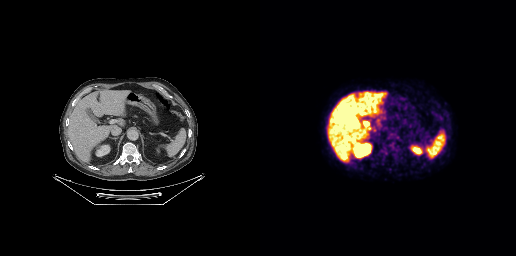
Left: CT. Right: PSMA PET, same axial level, 18F-PSMA tracer. Acquired on GE Discovery 690. No PSMA-avid tumor lesions on this slice.